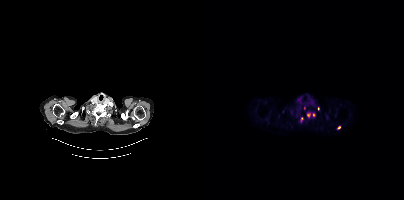
- Two-panel axial: CT | PSMA PET, 68Ga-PSMA tracer
- acquired on Siemens Biograph mCT Flow 20
- slice 341 of 409
Findings: Coordinates are pixels of the whole 404×200 image, on the PET (right) panel. PSMA-avid tumor lesion bounding box (x0,y0,x1,y1): [307,113,310,117]. Small PSMA-avid foci (2 to 4 PET voxels across) near (center x, center y): (314, 114) (339, 127) (304, 108) (318, 108) (301, 119).